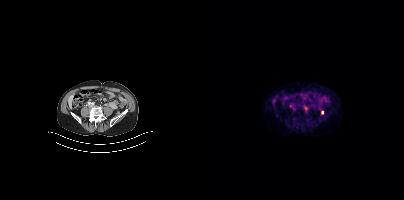
Technique: Left: CT. Right: PSMA PET, same axial level, [68Ga]Ga-PSMA-11 tracer. slice position z = -1290 mm. PET matrix 200×200, 4.1 mm in-plane voxel size.
Findings: Coordinates are pixels of the whole 404×200 image, on the PET (right) panel. (showing 2 of 3 foci) Small PSMA-avid foci (2 to 4 PET voxels across) near (center x, center y): (322, 112) (290, 105).